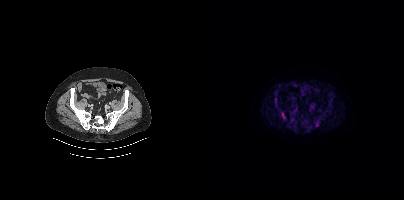
Coordinates are pixels of the whole 404×200 image, on the PET (right) panel. PSMA-avid tumor lesion bounding boxes (x0,y0,x1,y1): [314,120,320,126], [274,100,280,110], [280,112,286,120], [292,121,296,129], [328,97,332,103], [274,89,278,94], [293,108,297,112], [324,109,328,113]. Small PSMA-avid foci (2 to 4 PET voxels across) near (center x, center y): (308, 125), (309, 129). Two-panel axial: CT | PSMA PET, 18F tracer. Acquired on Siemens Biograph mCT Flow 20. Slice 136 of 464. PET matrix 200×200, 4.1 mm in-plane voxel size.